modality: PSMA PET/CT | tracer: 18F-PSMA | view: axial
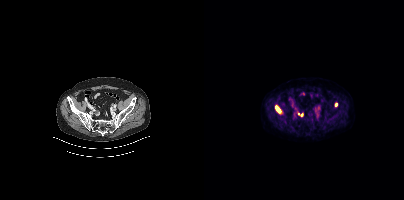
Coordinates are pixels of the whole 404×200 image, on the PET (right) panel. PSMA-avid tumor lesion bounding box (x1, y1, x2, y2): x1=275 y1=106 x2=280 y2=112. Small PSMA-avid foci (2 to 4 PET voxels across) near (center x, center y): (336, 104); (301, 115); (298, 113).